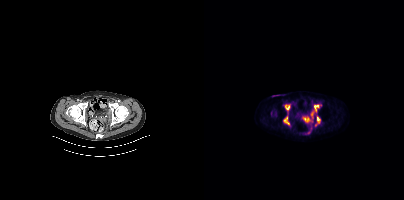
Coordinates are pixels of the whole 404×200 image, on the PET (right) panel. PSMA-avid tumor lesion bounding boxes (x0,y0,x1,y1): [283,105,289,124], [314,105,318,111], [317,117,319,122]. Small PSMA-avid foci (2 to 4 PET voxels across) near (center x, center y): (288, 106), (304, 119), (307, 119).